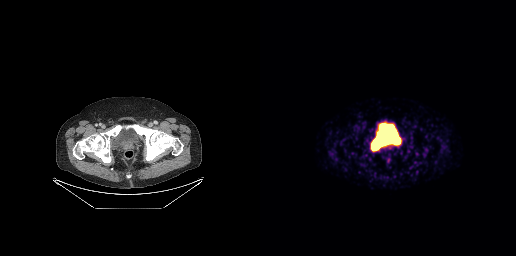
No PSMA-avid tumor lesions on this slice.